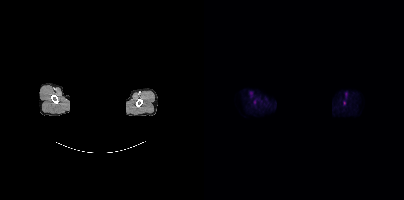
{"modality":"PSMA PET/CT","view":"axial","tracer":"18F","image_size":[404,200],"boxes_on":"pet_panel","coord_format":"x0,y0,x1,y1","lesion_bboxes":[],"small_foci_centers":[[344,102]],"de-identification":"head region blacked out before release"}